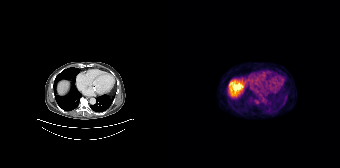
Left: CT. Right: PSMA PET, same axial level, [18F]PSMA-1007 tracer. Coordinates are pixels of the whole 340×168 image, on the PET (right) panel. PSMA-avid tumor lesion bounding box (x1, y1, x2, y2): x1=254 y1=100 x2=259 y2=104.